Technique: Left: CT. Right: PSMA PET, same axial level, 18F tracer. acquired on Siemens Biograph mCT Flow 20. slice position z = -237 mm. PET matrix 200×200, 4.1 mm in-plane voxel size.
Note: Face de-identified by blanking a block of the head.
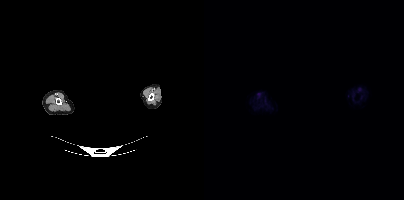
Findings: This slice has no annotated PSMA-avid lesion.